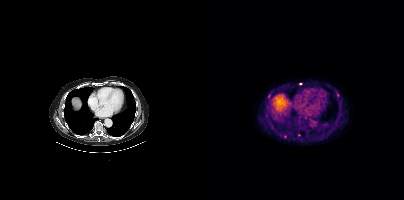
Coordinates are pixels of the whole 404×200 image, on the PET (right) panel. PSMA-avid tumor lesion bounding boxes (partial; 1 more focus not listed):
| # | x0 | y0 | x1 | y1 |
|---|---|---|---|---|
| 1 | 268 | 94 | 270 | 98 |
Small PSMA-avid foci (2 to 4 PET voxels across) near (center x, center y): (300, 83); (337, 95).
Two-panel axial: CT | PSMA PET, 18F tracer. Slice 258 of 403. PET matrix 200×200, 4.1 mm in-plane voxel size.